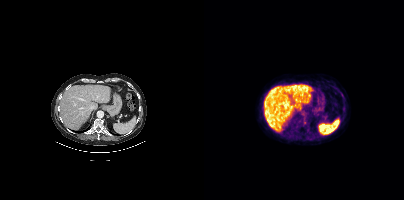
Left: CT. Right: PSMA PET, same axial level, [18F]PSMA-1007 tracer. Coordinates are pixels of the whole 404×200 image, on the PET (right) panel. Small PSMA-avid focus (2 to 4 PET voxels across) near (center x, center y): (304, 122).